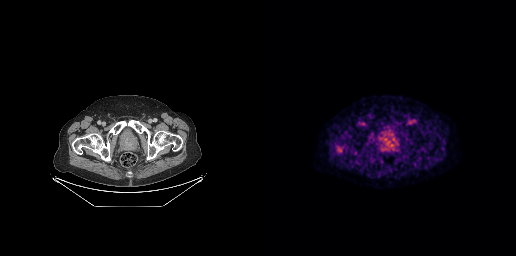
{"modality":"PSMA PET/CT","view":"axial","tracer":"18F-PSMA","image_size":[516,256],"boxes_on":"pet_panel","coord_format":"x0,y0,x1,y1","lesion_bboxes":[[337,146,342,152]]}